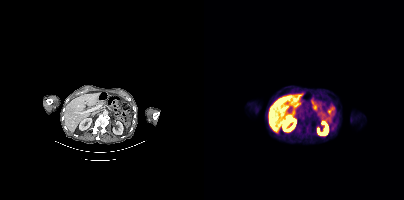
No tumor lesions annotated on this slice.